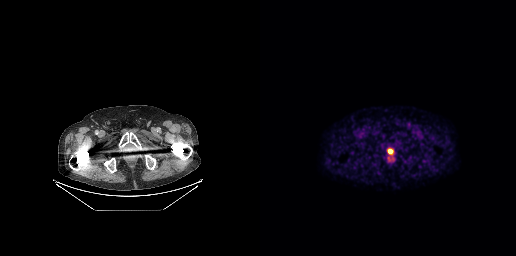
Coordinates are pixels of the whole 516×256 image, on the PET (right) panel. PSMA-avid tumor lesion bounding boxes:
| # | x0 | y0 | x1 | y1 |
|---|---|---|---|---|
| 1 | 387 | 148 | 393 | 154 |
Left: CT. Right: PSMA PET, same axial level, 18F tracer.